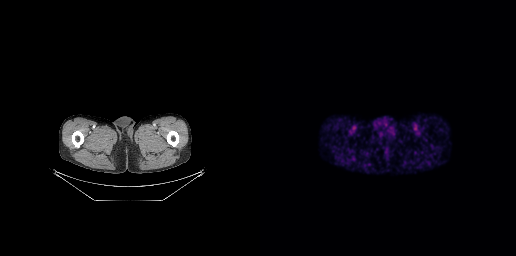
Paired axial CT (left) and PSMA PET (right), 68Ga-PSMA tracer. This slice has no annotated PSMA-avid lesion.